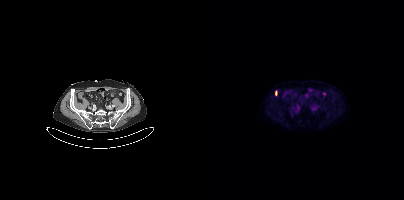
Only PSMA-avid lesion pieces thinner than 2 PET voxels on this slice (not listed). Left: CT. Right: PSMA PET, same axial level, 18F tracer.